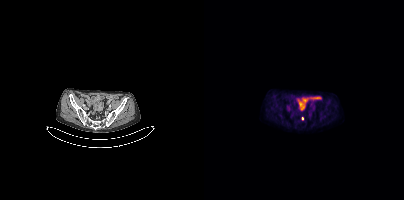
{"image_size":[404,200],"boxes_on":"pet_panel","coord_format":"x0,y0,x1,y1","lesion_bboxes":[],"small_foci_centers":[[302,118]],"modality":"PSMA PET/CT","view":"axial","tracer":"18F"}